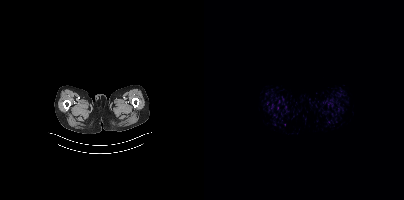
Left: CT. Right: PSMA PET, same axial level, [18F]PSMA-1007 tracer. Slice 3 of 401. This slice has no annotated PSMA-avid lesion.